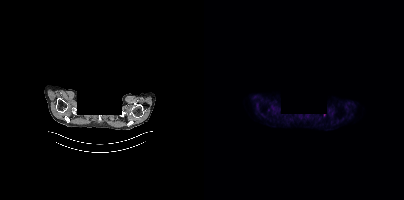
The face region was removed for patient privacy by blanking a rectangle over the head.
Coordinates are pixels of the whole 404×200 image, on the PET (right) panel. Small PSMA-avid focus (2 to 4 PET voxels across) near (center x, center y): (324, 115).